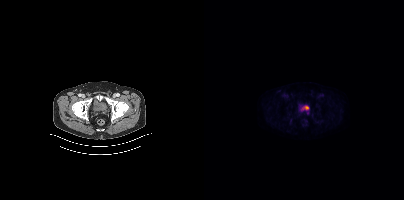
modality: PSMA PET/CT | tracer: [18F]PSMA-1007 | view: axial
Coordinates are pixels of the whole 404×200 image, on the PET (right) panel. (showing 1 of 2 foci) Small PSMA-avid focus (2 to 4 PET voxels across) near (center x, center y): (308, 113).